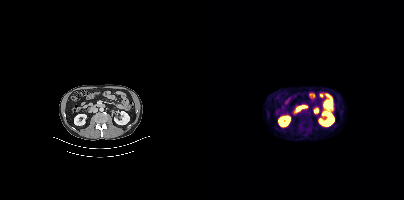
{"modality":"PSMA PET/CT","view":"axial","tracer":"18F-PSMA","image_size":[404,200],"boxes_on":"pet_panel","coord_format":"x0,y0,x1,y1","lesion_bboxes":[],"small_foci_centers":[[305,121],[307,116]]}